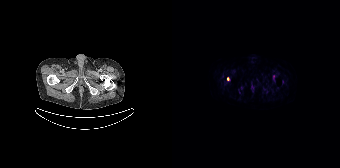
modality: PSMA PET/CT | tracer: 18F-PSMA | view: axial
Coordinates are pixels of the whole 340×168 image, on the PET (right) panel. (showing 1 of 2 foci) Small PSMA-avid focus (2 to 4 PET voxels across) near (center x, center y): (228, 78).